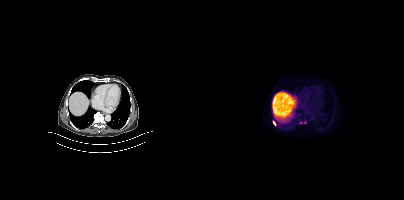
Coordinates are pixels of the whole 404×200 image, on the PET (right) panel. (showing 1 of 3 foci) PSMA-avid tumor lesion bounding box (x0, y0)-(x1, y1): (272, 120)-(276, 126).